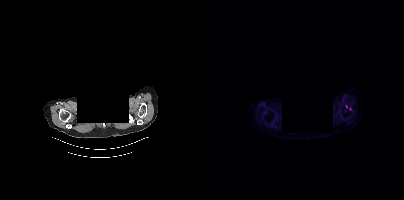
An anonymization step blacked out a rectangle over the head in this scan.
Coordinates are pixels of the whole 404×200 image, on the PET (right) panel. Small PSMA-avid foci (2 to 4 PET voxels across) near (center x, center y): (346, 106); (350, 108).